Paired axial CT (left) and PSMA PET (right), 18F-PSMA tracer. Acquired on Siemens Biograph mCT Flow 20.
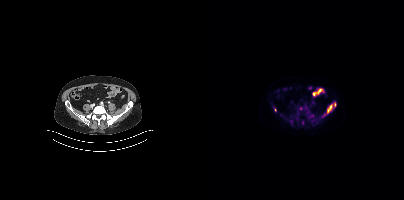
Coordinates are pixels of the whole 404×200 image, on the PET (right) panel. PSMA-avid tumor lesion bounding boxes (partial; 1 more focus not listed):
| # | x0 | y0 | x1 | y1 |
|---|---|---|---|---|
| 1 | 327 | 102 | 336 | 113 |
Small PSMA-avid foci (2 to 4 PET voxels across) near (center x, center y): (275, 109); (300, 108); (312, 115).